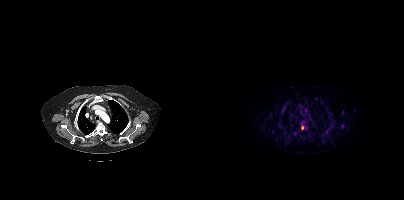
Paired axial CT (left) and PSMA PET (right), 68Ga-PSMA tracer. Acquired on Siemens Biograph mCT Flow 20. Slice position z = 813 mm. PET matrix 200×200, 4.1 mm in-plane voxel size.
Coordinates are pixels of the whole 404×200 image, on the PET (right) panel. PSMA-avid tumor lesion bounding boxes (partial; 1 more focus not listed):
| # | x0 | y0 | x1 | y1 |
|---|---|---|---|---|
| 1 | 301 | 121 | 304 | 129 |
Small PSMA-avid foci (2 to 4 PET voxels across) near (center x, center y): (283, 109); (342, 125); (294, 133); (306, 127).